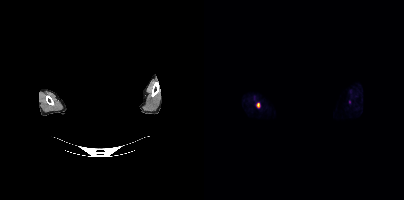
Findings: Coordinates are pixels of the whole 404×200 image, on the PET (right) panel. PSMA-avid tumor lesion bounding box (x0, y0)-(x1, y1): (256, 102)-(260, 108).
Technique: Left: CT. Right: PSMA PET, same axial level, 18F-PSMA tracer. acquired on Siemens Biograph mCT Flow 20. PET matrix 200×200, 4.1 mm in-plane voxel size.
Note: Any black rectangle over the head is a privacy mask, not anatomy.